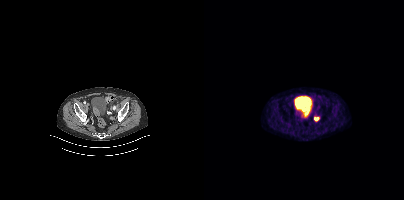
Coordinates are pixels of the whole 404×200 image, on the PET (right) panel. PSMA-avid tumor lesion bounding box (x1, y1, x2, y2): x1=314 y1=117 x2=319 y2=121.